Left: CT. Right: PSMA PET, same axial level, [18F]PSMA-1007 tracer.
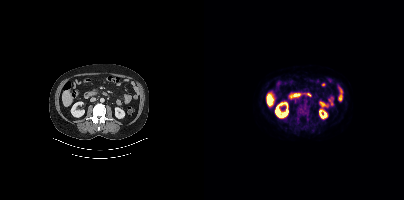
Coordinates are pixels of the whole 404×200 image, on the PET (right) panel. PSMA-avid tumor lesion bounding boxes:
| # | x0 | y0 | x1 | y1 |
|---|---|---|---|---|
| 1 | 296 | 102 | 309 | 119 |
| 2 | 295 | 119 | 299 | 123 |